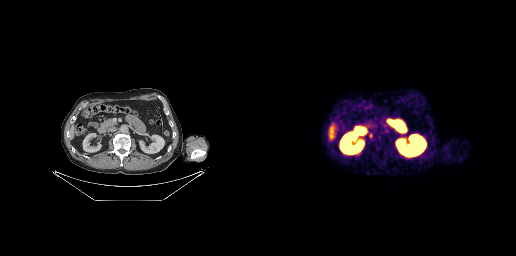
Coordinates are pixels of the whole 516×256 image, on the PET (right) panel. PSMA-avid tumor lesion bounding box (x0, y0)-(x1, y1): (369, 133)-(372, 137).